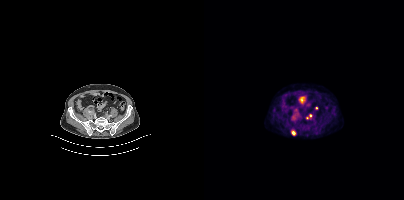
{"image_size":[404,200],"boxes_on":"pet_panel","coord_format":"x0,y0,x1,y1","partial":true,"lesion_bboxes":[[291,129,296,135]],"modality":"PSMA PET/CT","view":"axial","tracer":"[18F]PSMA-1007"}